Technique: Two-panel axial: CT | PSMA PET, 18F-PSMA tracer. acquired on Siemens Biograph mCT Flow 20.
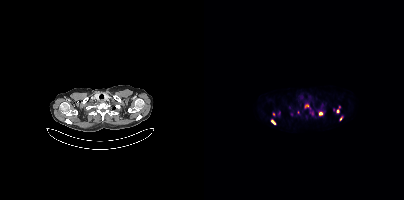
Findings: Coordinates are pixels of the whole 404×200 image, on the PET (right) panel. (showing 9 of 10 foci) PSMA-avid tumor lesion bounding boxes (x0,y0,x1,y1): [305,104,309,107], [271,120,275,124], [319,112,323,114]. Small PSMA-avid foci (2 to 4 PET voxels across) near (center x, center y): (341, 118), (337, 111), (273, 114), (339, 106), (312, 113), (291, 114).